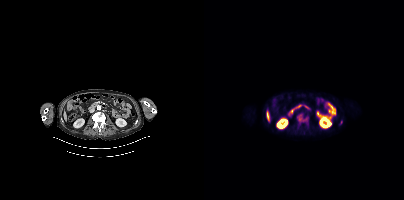
Paired axial CT (left) and PSMA PET (right), 18F-PSMA tracer. Slice position z = -1202 mm. PET matrix 200×200, 4.1 mm in-plane voxel size. Coordinates are pixels of the whole 404×200 image, on the PET (right) panel. PSMA-avid tumor lesion bounding box (x1, y1, x2, y2): x1=297 y1=114 x2=307 y2=122.